Two-panel axial: CT | PSMA PET, 18F-PSMA tracer. Slice position z = 1820 mm. An anonymization step blacked out a rectangle over the head in this scan.
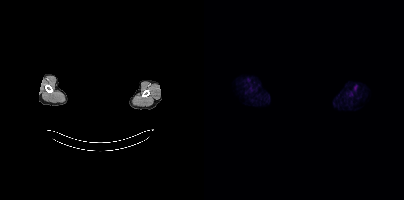
No tumor lesions annotated on this slice.